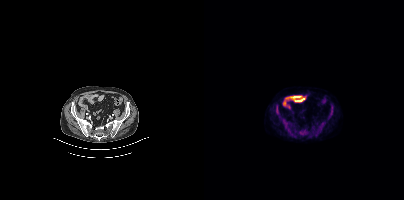
Technique: Paired axial CT (left) and PSMA PET (right), 18F-PSMA tracer. acquired on Siemens Biograph mCT Flow 20.
Findings: Coordinates are pixels of the whole 404×200 image, on the PET (right) panel. (showing 4 of 5 foci) PSMA-avid tumor lesion bounding boxes (x0, y0)-(x1, y1): (299, 129)-(308, 135) / (329, 105)-(333, 118) / (282, 119)-(289, 127) / (276, 105)-(279, 114).